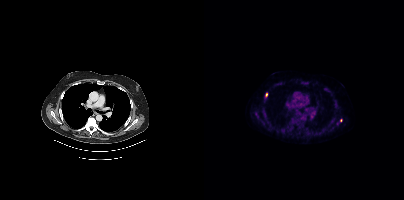
Coordinates are pixels of the whole 404×200 image, on the PET (right) panel. (showing 5 of 6 foci) PSMA-avid tumor lesion bounding box (x1, y1, x2, y2): x1=263 y1=114 x2=268 y2=123. Small PSMA-avid foci (2 to 4 PET voxels across) near (center x, center y): (266, 94) | (262, 122) | (341, 120) | (292, 121).